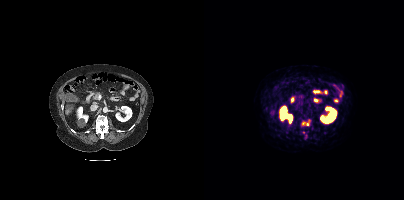
Coordinates are pixels of the whole 404×200 image, on the PET (right) panel. PSMA-avid tumor lesion bounding boxes (partial; 1 more focus not listed):
| # | x0 | y0 | x1 | y1 |
|---|---|---|---|---|
| 1 | 302 | 120 | 310 | 126 |
Small PSMA-avid focus (2 to 4 PET voxels across) near (center x, center y): (303, 132).
Paired axial CT (left) and PSMA PET (right), [68Ga]Ga-PSMA-11 tracer. Slice 202 of 444.